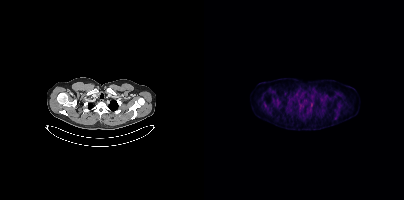
modality: PSMA PET/CT | tracer: [18F]PSMA-1007 | view: axial
This slice has no annotated PSMA-avid lesion.